- Left: CT. Right: PSMA PET, same axial level, 68Ga tracer
- slice 255 of 409
- PET matrix 200×200, 4.1 mm in-plane voxel size
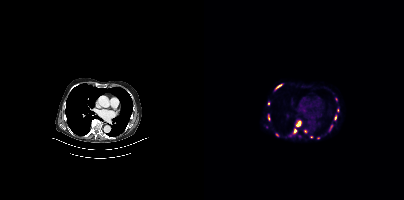
Findings: Coordinates are pixels of the whole 404×200 image, on the PET (right) panel. (showing 9 of 12 foci) PSMA-avid tumor lesion bounding boxes (x1, y1, x2, y2): x1=296 y1=121 x2=300 y2=126 | x1=293 y1=129 x2=297 y2=133 | x1=276 y1=85 x2=280 y2=88 | x1=330 y1=125 x2=332 y2=129. Small PSMA-avid foci (2 to 4 PET voxels across) near (center x, center y): (335, 118) | (311, 136) | (268, 103) | (305, 130) | (276, 134).